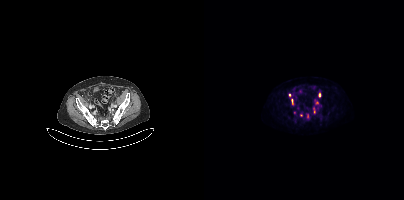
modality: PSMA PET/CT | tracer: 18F | view: axial
Coordinates are pixels of the whole 404×200 image, on the PET (right) panel. (showing 7 of 8 foci) PSMA-avid tumor lesion bounding boxes (x1, y1, x2, y2): x1=291 y1=99 x2=293 y2=104 / x1=315 y1=100 x2=318 y2=104 / x1=313 y1=107 x2=315 y2=112. Small PSMA-avid foci (2 to 4 PET voxels across) near (center x, center y): (301, 115) / (307, 115) / (319, 95) / (289, 94).